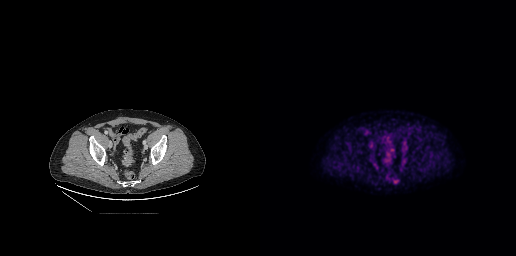
modality: PSMA PET/CT | tracer: 18F | view: axial | PET matrix: 256×256
Coordinates are pixels of the whole 516×256 image, on the PET (right) panel. PSMA-avid tumor lesion bounding box (x0, y0)-(x1, y1): (392, 178)-(399, 183).